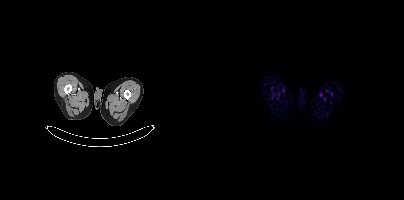
Two-panel axial: CT | PSMA PET, 18F tracer. Slice position z = -1667 mm. PET matrix 200×200, 4.1 mm in-plane voxel size. No PSMA-avid tumor lesions on this slice.